Left: CT. Right: PSMA PET, same axial level, 18F tracer. Slice position z = -415 mm.
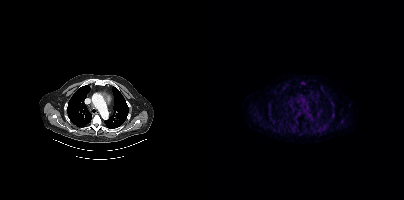
Negative for PSMA-avid disease on this slice.